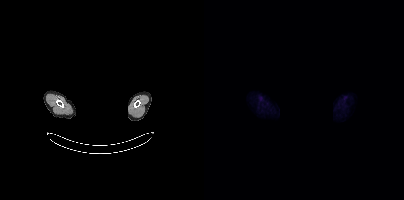
Findings: No PSMA-avid tumor lesions on this slice.
Technique: Paired axial CT (left) and PSMA PET (right), 18F tracer. PET matrix 200×200, 4.1 mm in-plane voxel size.
Note: A rectangle over the head was blacked out to remove identifiable facial features.